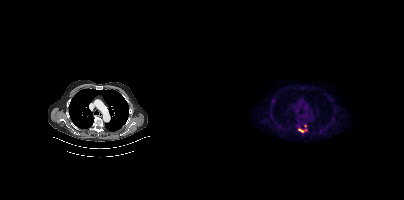
{"modality":"PSMA PET/CT","view":"axial","tracer":"[18F]PSMA-1007","image_size":[404,200],"boxes_on":"pet_panel","coord_format":"x0,y0,x1,y1","lesion_bboxes":[[298,128,306,132]],"small_foci_centers":[[305,125]]}